- Left: CT. Right: PSMA PET, same axial level, 18F-PSMA tracer
- acquired on Siemens Biograph mCT Flow 20
- slice 19 of 373
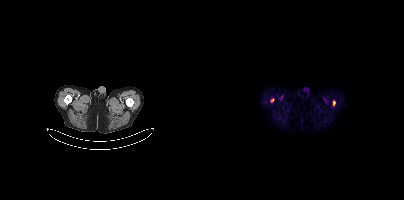
Findings: Coordinates are pixels of the whole 404×200 image, on the PET (right) panel. PSMA-avid tumor lesion bounding boxes (x1, y1, x2, y2): x1=270 y1=98 x2=274 y2=102 | x1=333 y1=101 x2=335 y2=105.